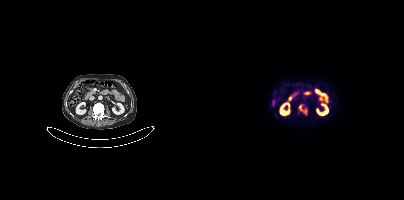
Technique: Left: CT. Right: PSMA PET, same axial level, 18F-PSMA tracer. PET matrix 200×200, 4.1 mm in-plane voxel size.
Findings: Coordinates are pixels of the whole 404×200 image, on the PET (right) panel. PSMA-avid tumor lesion bounding box (x0,y0,x1,y1): [298,104,307,115].